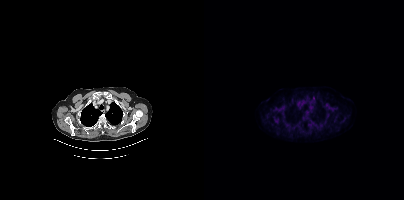
This slice has no annotated PSMA-avid lesion.